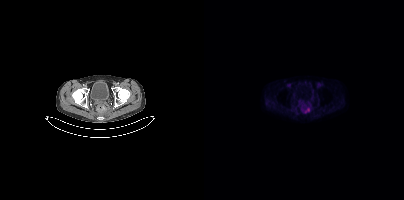
Left: CT. Right: PSMA PET, same axial level, 18F-PSMA tracer. Slice position z = -839 mm. Coordinates are pixels of the whole 404×200 image, on the PET (right) panel. PSMA-avid tumor lesion bounding box (x0, y0)-(x1, y1): (302, 107)-(309, 113).